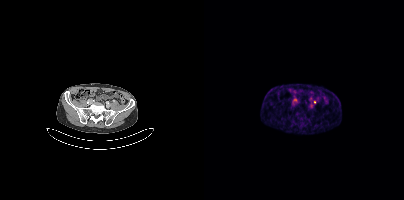
Left: CT. Right: PSMA PET, same axial level, 68Ga tracer. Slice position z = -785 mm. PET matrix 200×200, 4.1 mm in-plane voxel size. Coordinates are pixels of the whole 404×200 image, on the PET (right) panel. Small PSMA-avid foci (2 to 4 PET voxels across) near (center x, center y): (314, 102) (294, 99).